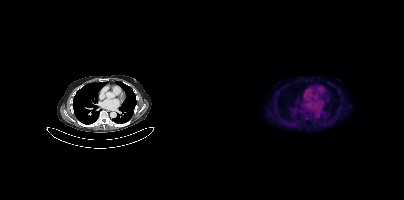
Negative for PSMA-avid disease on this slice.